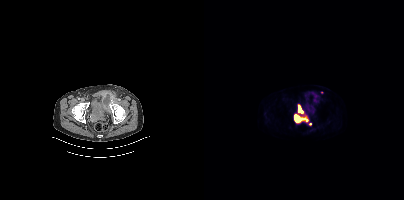
{"image_size":[404,200],"boxes_on":"pet_panel","coord_format":"x0,y0,x1,y1","partial":true,"lesion_bboxes":[[294,114,308,122],[298,105,303,113]],"modality":"PSMA PET/CT","view":"axial","tracer":"18F"}